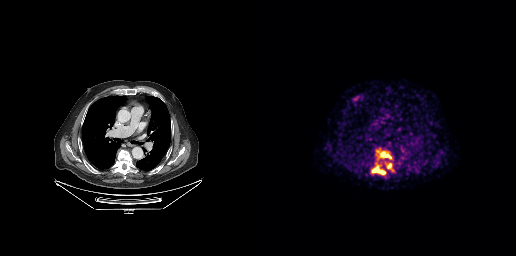
Two-panel axial: CT | PSMA PET, [68Ga]Ga-PSMA-11 tracer. Slice 188 of 263. PET matrix 256×256, 2.7 mm in-plane voxel size. Coordinates are pixels of the whole 516×256 image, on the PET (right) panel. PSMA-avid tumor lesion bounding boxes (x1, y1, x2, y2): x1=376 y1=148 x2=392 y2=159 / x1=371 y1=163 x2=386 y2=175 / x1=385 y1=162 x2=393 y2=171.